Left: CT. Right: PSMA PET, same axial level, 18F tracer. PET matrix 200×200, 4.1 mm in-plane voxel size.
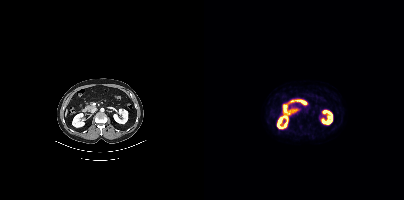
Negative for PSMA-avid disease on this slice.